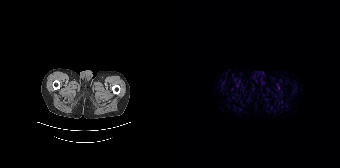
modality: PSMA PET/CT | tracer: 18F | view: axial | PET matrix: 168×168
Negative for PSMA-avid disease on this slice.